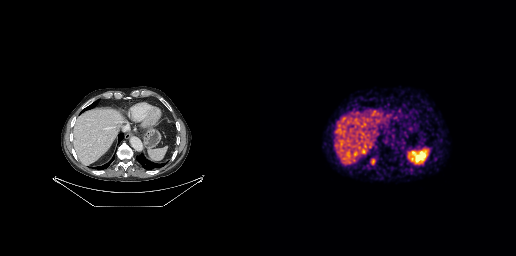
This slice has no annotated PSMA-avid lesion.
modality: PSMA PET/CT | tracer: 68Ga | view: axial